Technique: Left: CT. Right: PSMA PET, same axial level, [18F]PSMA-1007 tracer.
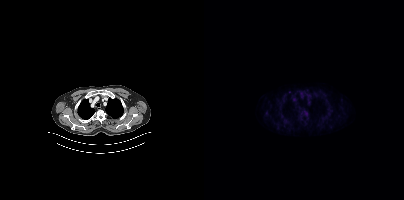
Findings: No tumor lesions annotated on this slice.